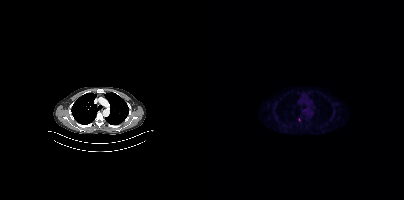
Only PSMA-avid lesion pieces thinner than 2 PET voxels on this slice (not listed).